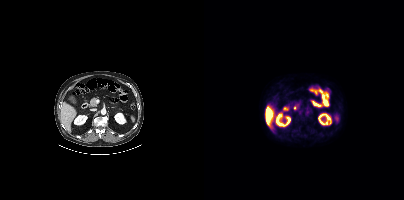
{"modality":"PSMA PET/CT","view":"axial","tracer":"[18F]PSMA-1007","image_size":[404,200],"boxes_on":"pet_panel","coord_format":"x0,y0,x1,y1","psma_avid_lesions":false}